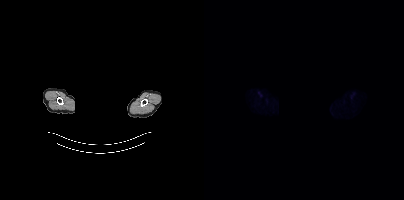
deidentification: rectangular block over head set to black | modality: PSMA PET/CT | tracer: [18F]PSMA-1007 | view: axial
No tumor lesions annotated on this slice.